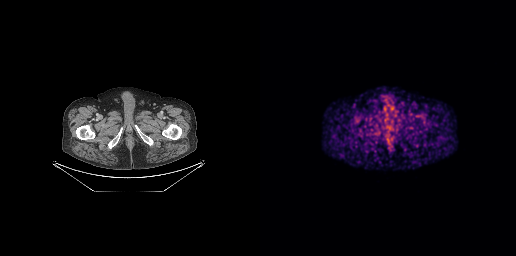
No tumor lesions annotated on this slice.